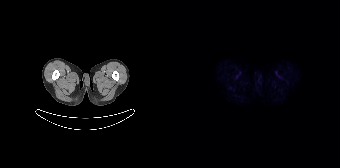
Two-panel axial: CT | PSMA PET, [18F]PSMA-1007 tracer. Slice 17 of 165. No tumor lesions annotated on this slice.